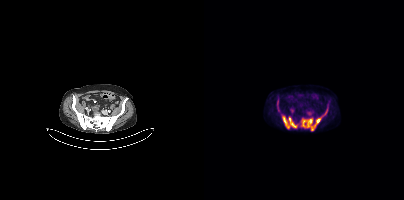
Findings: Coordinates are pixels of the whole 404×200 image, on the PET (right) panel. PSMA-avid tumor lesion bounding boxes (x0,y0,x1,y1): [282,116,297,128] [302,119,312,127] [311,109,327,130].
Technique: Two-panel axial: CT | PSMA PET, 18F tracer. acquired on Siemens Biograph mCT Flow 20. slice 96 of 373.